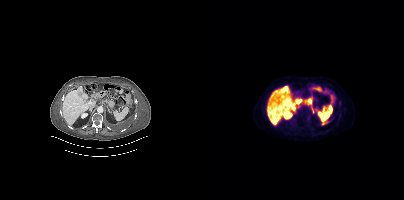
{"image_size":[404,200],"boxes_on":"pet_panel","coord_format":"x0,y0,x1,y1","lesion_bboxes":[[304,98,312,105]],"modality":"PSMA PET/CT","view":"axial","tracer":"18F-PSMA"}